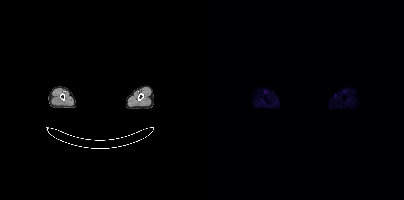
{"image_size":[404,200],"boxes_on":"pet_panel","coord_format":"x0,y0,x1,y1","psma_avid_lesions":false,"deidentification":"privacy mask over head","modality":"PSMA PET/CT","view":"axial","tracer":"[18F]PSMA-1007"}